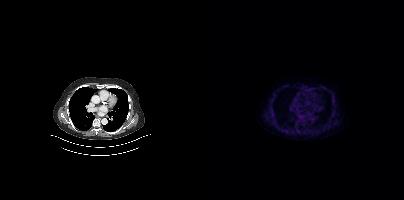
{"image_size":[404,200],"boxes_on":"pet_panel","coord_format":"x0,y0,x1,y1","psma_avid_lesions":false,"modality":"PSMA PET/CT","view":"axial","tracer":"18F-PSMA"}